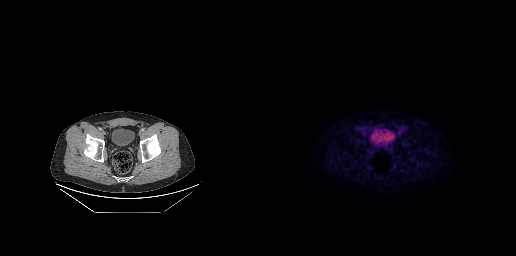
- Left: CT. Right: PSMA PET, same axial level, 18F tracer
- PET matrix 256×256, 2.7 mm in-plane voxel size
Findings: Coordinates are pixels of the whole 516×256 image, on the PET (right) panel. (showing 1 of 2 foci) Small PSMA-avid focus (2 to 4 PET voxels across) near (center x, center y): (399, 132).